modality: PSMA PET/CT | tracer: [18F]PSMA-1007 | view: axial | PET matrix: 256×256
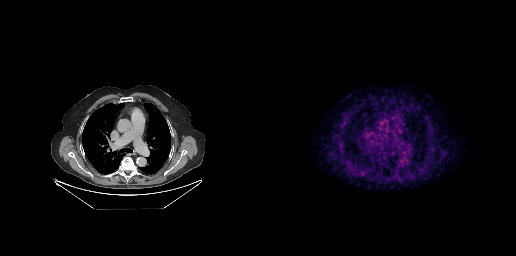
No PSMA-avid tumor lesions on this slice.